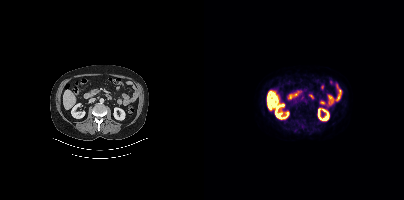
modality: PSMA PET/CT | tracer: 18F-PSMA | view: axial
Coordinates are pixels of the whole 404×200 image, on the PET (right) panel. (showing 2 of 4 foci) Small PSMA-avid foci (2 to 4 PET voxels across) near (center x, center y): (300, 116) / (305, 103).